de-identification: face masked with black rectangle | modality: PSMA PET/CT | tracer: 18F | view: axial
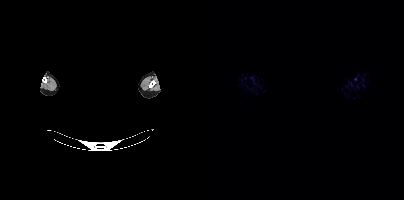
No PSMA-avid tumor lesions on this slice.